Left: CT. Right: PSMA PET, same axial level, [18F]PSMA-1007 tracer. Acquired on Siemens Biograph mCT Flow 20.
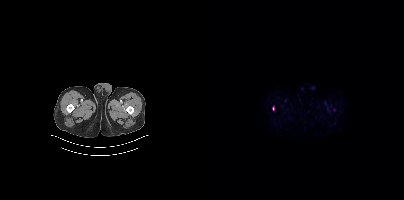
Coordinates are pixels of the whole 404×200 image, on the PET (right) panel. PSMA-avid tumor lesion bounding box (x0, y0)-(x1, y1): (272, 106)-(274, 110).